Technique: Left: CT. Right: PSMA PET, same axial level, 18F-PSMA tracer.
Note: Privacy masking over the head, with the pixels inside a rectangle set to black.
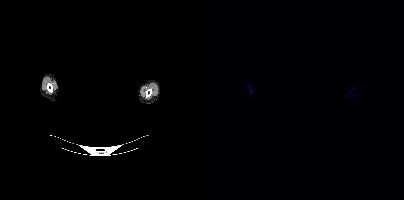
Findings: This slice has no annotated PSMA-avid lesion.